Left: CT. Right: PSMA PET, same axial level, [18F]PSMA-1007 tracer. Slice 152 of 371.
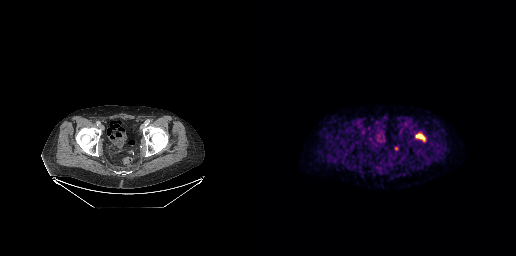
Coordinates are pixels of the whole 516×256 image, on the PET (right) panel. PSMA-avid tumor lesion bounding box (x0,y0,x1,y1): [416,133,425,140].